Two-panel axial: CT | PSMA PET, 18F-PSMA tracer. Slice 162 of 444. PET matrix 200×200, 4.1 mm in-plane voxel size.
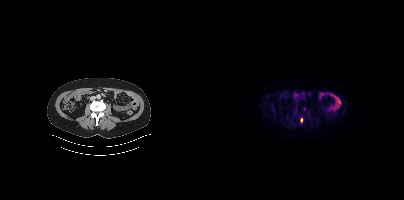
Coordinates are pixels of the whole 404×200 image, on the PET (right) panel. Small PSMA-avid focus (2 to 4 PET voxels across) near (center x, center y): (301, 120).